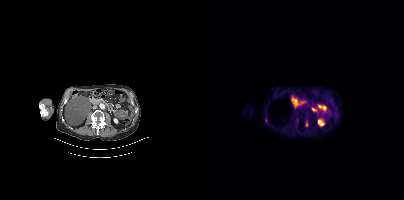
Findings: Coordinates are pixels of the whole 404×200 image, on the PET (right) panel. (showing 1 of 2 foci) PSMA-avid tumor lesion bounding box (x1, y1, x2, y2): x1=306 y1=122 x2=307 y2=126.
Technique: Left: CT. Right: PSMA PET, same axial level, 18F-PSMA tracer. PET matrix 200×200, 4.1 mm in-plane voxel size.